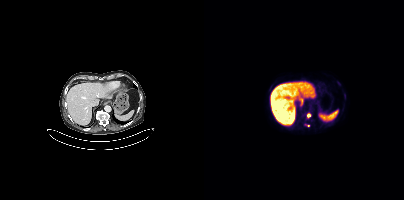
{"modality":"PSMA PET/CT","view":"axial","tracer":"18F","image_size":[404,200],"boxes_on":"pet_panel","coord_format":"x0,y0,x1,y1","partial":true,"lesion_bboxes":[[305,114,310,118]],"small_foci_centers":[[307,125]]}